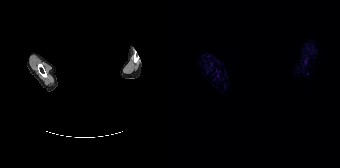
modality: PSMA PET/CT | tracer: [68Ga]Ga-PSMA-11 | view: axial | PET matrix: 168×168 | redaction: facial region redacted
No tumor lesions annotated on this slice.